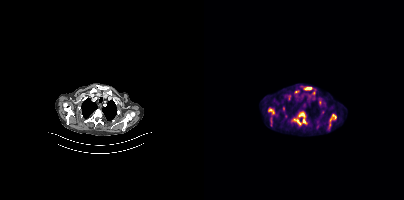
Paired axial CT (left) and PSMA PET (right), 18F tracer. Slice 295 of 367. Coordinates are pixels of the whole 404×200 image, on the PET (right) panel. (showing 6 of 7 foci) PSMA-avid tumor lesion bounding boxes (x1, y1, x2, y2): x1=292 y1=111 x2=307 y2=125 / x1=268 y1=108 x2=274 y2=114 / x1=270 y1=117 x2=272 y2=126 / x1=286 y1=94 x2=291 y2=100 / x1=327 y1=123 x2=331 y2=130 / x1=304 y1=87 x2=311 y2=89.